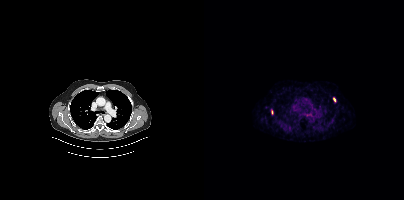
- Left: CT. Right: PSMA PET, same axial level, 68Ga-PSMA tracer
Findings: Coordinates are pixels of the whole 404×200 image, on the PET (right) panel. (showing 1 of 2 foci) Small PSMA-avid focus (2 to 4 PET voxels across) near (center x, center y): (334, 99).